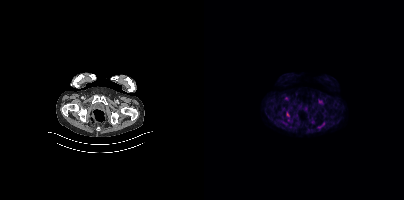
Coordinates are pixels of the whole 404×200 image, on the PET (right) panel. PSMA-avid tumor lesion bounding box (x1, y1, x2, y2): x1=287 y1=112 x2=289 y2=116.
modality: PSMA PET/CT | tracer: 18F | view: axial